modality: PSMA PET/CT | tracer: [18F]PSMA-1007 | view: axial
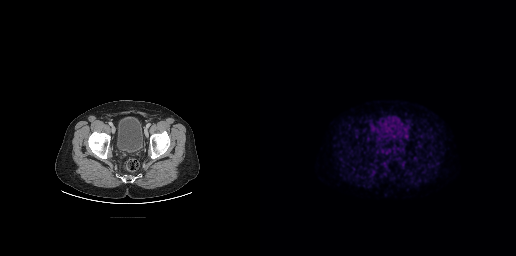
No PSMA-avid tumor lesions on this slice.